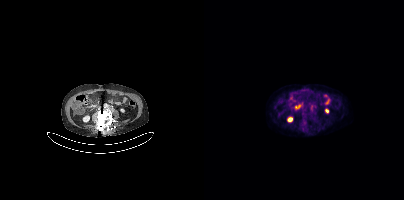
Paired axial CT (left) and PSMA PET (right), 18F tracer. Acquired on Siemens Biograph mCT Flow 20. PET matrix 200×200, 4.1 mm in-plane voxel size.
Coordinates are pixels of the whole 404×200 image, on the PET (right) panel. PSMA-avid tumor lesion bounding boxes:
| # | x0 | y0 | x1 | y1 |
|---|---|---|---|---|
| 1 | 309 | 103 | 316 | 111 |